modality: PSMA PET/CT | tracer: 68Ga-PSMA | view: axial
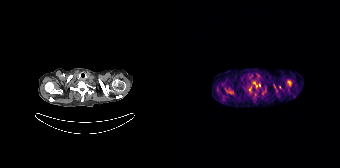
Coordinates are pixels of the whole 340×168 image, on the PET (right) panel. (showing 7 of 9 foci) PSMA-avid tumor lesion bounding boxes (x1, y1, x2, y2): x1=228 y1=90 x2=232 y2=93 / x1=274 y1=86 x2=277 y2=92 / x1=288 y1=81 x2=290 y2=85. Small PSMA-avid foci (2 to 4 PET voxels across) near (center x, center y): (249, 89) / (254, 93) / (259, 84) / (279, 87).